Technique: Paired axial CT (left) and PSMA PET (right), [18F]PSMA-1007 tracer. acquired on Siemens Biograph mCT Flow 20. slice 230 of 452.
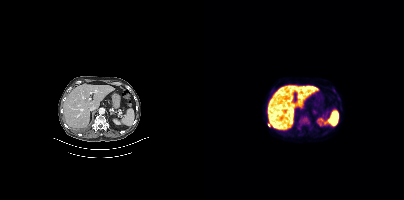
Findings: Coordinates are pixels of the whole 404×200 image, on the PET (right) panel. PSMA-avid tumor lesion bounding box (x1, y1, x2, y2): x1=301 y1=118 x2=309 y2=124. Small PSMA-avid focus (2 to 4 PET voxels across) near (center x, center y): (268, 125).